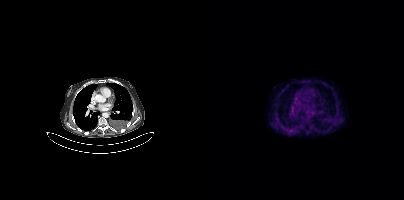
Two-panel axial: CT | PSMA PET, 18F tracer. Acquired on Siemens Biograph mCT Flow 20. PET matrix 200×200, 4.1 mm in-plane voxel size. Coordinates are pixels of the whole 404×200 image, on the PET (right) panel. Small PSMA-avid focus (2 to 4 PET voxels across) near (center x, center y): (323, 131).